Paired axial CT (left) and PSMA PET (right), [18F]PSMA-1007 tracer. PET matrix 200×200, 4.1 mm in-plane voxel size.
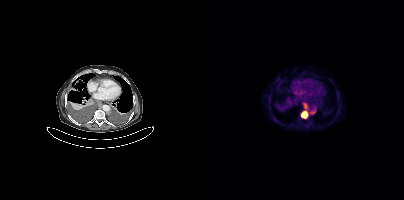
Coordinates are pixels of the whole 404×200 image, on the PET (right) panel. PSMA-avid tumor lesion bounding boxes:
| # | x0 | y0 | x1 | y1 |
|---|---|---|---|---|
| 1 | 301 | 111 | 307 | 118 |
Small PSMA-avid focus (2 to 4 PET voxels across) near (center x, center y): (305, 105).